Technique: Left: CT. Right: PSMA PET, same axial level, [18F]PSMA-1007 tracer. slice position z = -389 mm. PET matrix 200×200, 4.1 mm in-plane voxel size.
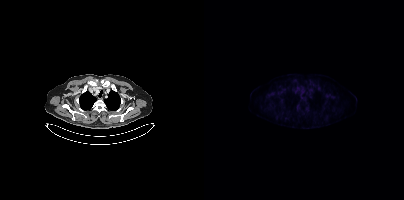
Findings: Negative for PSMA-avid disease on this slice.